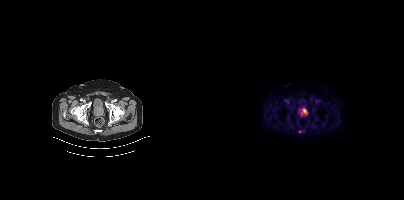
Two-panel axial: CT | PSMA PET, [18F]PSMA-1007 tracer. Acquired on Siemens Biograph mCT Flow 20. PET matrix 200×200, 4.1 mm in-plane voxel size. Coordinates are pixels of the whole 404×200 image, on the PET (right) panel. Small PSMA-avid focus (2 to 4 PET voxels across) near (center x, center y): (299, 131).